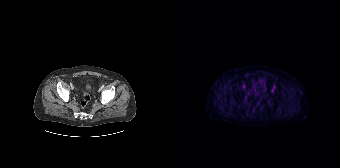
- Paired axial CT (left) and PSMA PET (right), 18F-PSMA tracer
- acquired on Siemens Biograph 64-4R TruePoint
Findings: No PSMA-avid tumor lesions on this slice.